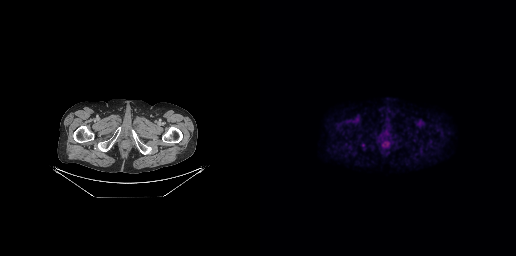
Left: CT. Right: PSMA PET, same axial level, 18F-PSMA tracer. Slice position z = -719 mm. PET matrix 256×256, 2.7 mm in-plane voxel size. No tumor lesions annotated on this slice.